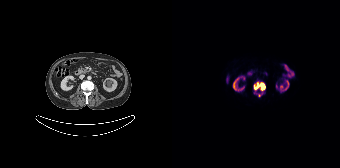
Left: CT. Right: PSMA PET, same axial level, [18F]PSMA-1007 tracer. Acquired on Siemens Biograph 64-4R TruePoint. PET matrix 168×168, 4.1 mm in-plane voxel size.
Coordinates are pixels of the whole 340×168 image, on the PET (right) panel. PSMA-avid tumor lesion bounding boxes:
| # | x0 | y0 | x1 | y1 |
|---|---|---|---|---|
| 1 | 253 | 81 | 265 | 97 |